Paired axial CT (left) and PSMA PET (right), 18F-PSMA tracer. Acquired on Siemens Biograph mCT Flow 20. Slice 161 of 409.
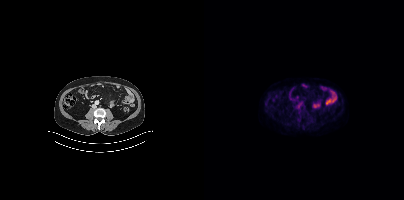
This slice has no annotated PSMA-avid lesion.